Technique: Paired axial CT (left) and PSMA PET (right), 18F-PSMA tracer. PET matrix 256×256, 2.7 mm in-plane voxel size.
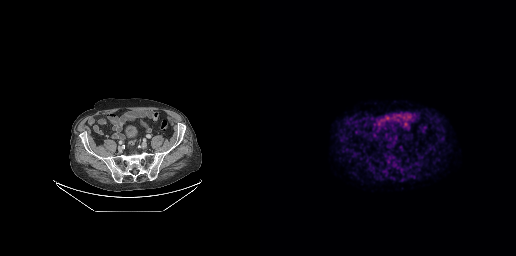
Findings: Negative for PSMA-avid disease on this slice.